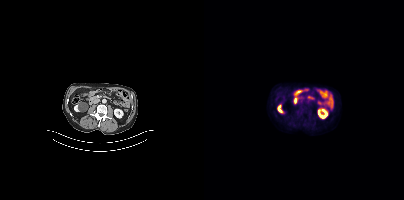
modality: PSMA PET/CT | tracer: 18F | view: axial
Coordinates are pixels of the whole 404×200 image, on the PET (right) panel. Small PSMA-avid focus (2 to 4 PET voxels across) near (center x, center y): (298, 112).